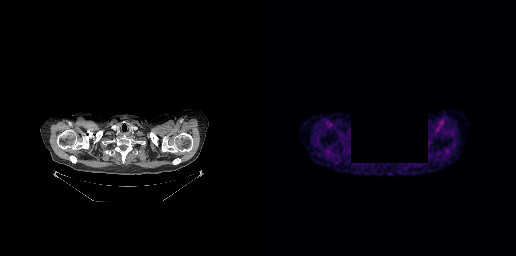
{"modality":"PSMA PET/CT","view":"axial","tracer":"18F","image_size":[516,256],"boxes_on":"pet_panel","coord_format":"x0,y0,x1,y1","de-identification":"region blacked out before release","psma_avid_lesions":false}